Paired axial CT (left) and PSMA PET (right), 68Ga-PSMA tracer.
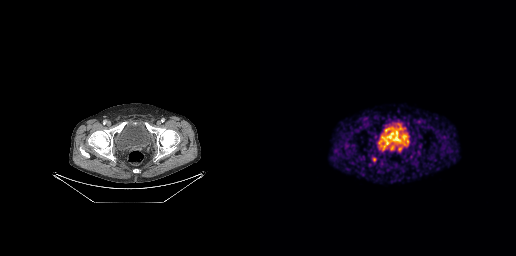
Coordinates are pixels of the whole 516×256 image, on the PET (right) panel. Small PSMA-avid focus (2 to 4 PET voxels across) near (center x, center y): (374, 159).